modality: PSMA PET/CT | tracer: 18F-PSMA | view: axial | de-identification: facial region redacted
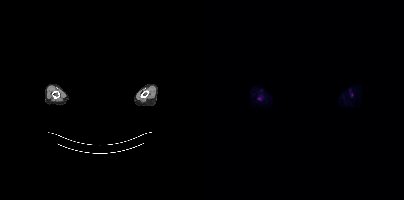
Coordinates are pixels of the whole 404×200 image, on the PET (right) panel. Small PSMA-avid foci (2 to 4 PET voxels across) near (center x, center y): (259, 98); (351, 94).